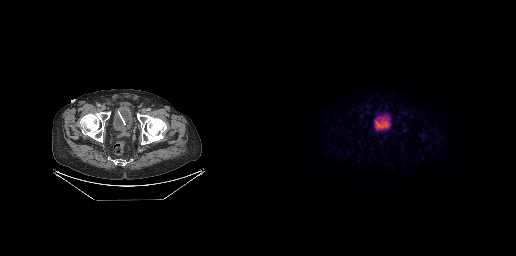
Negative for PSMA-avid disease on this slice.